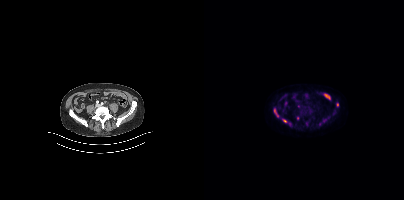
Paired axial CT (left) and PSMA PET (right), 18F-PSMA tracer. Slice 138 of 413. PET matrix 200×200, 4.1 mm in-plane voxel size. Coordinates are pixels of the whole 404×200 image, on the PET (right) panel. PSMA-avid tumor lesion bounding boxes (x0,y0,x1,y1): [283,120,291,125] [274,109,276,113]. Small PSMA-avid foci (2 to 4 PET voxels across) near (center x, center y): (324, 120) (277, 116) (337, 104) (297, 118) (319, 123).